modality: PSMA PET/CT | tracer: 68Ga | view: axial | PET matrix: 168×168
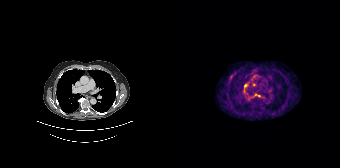
Coordinates are pixels of the whole 340×168 image, on the PET (right) panel. Small PSMA-avid foci (2 to 4 PET voxels across) near (center x, center y): (231, 76) | (256, 94).